- Left: CT. Right: PSMA PET, same axial level, [18F]PSMA-1007 tracer
- acquired on Siemens Biograph mCT Flow 20
- slice position z = -338 mm
- PET matrix 200×200, 4.1 mm in-plane voxel size
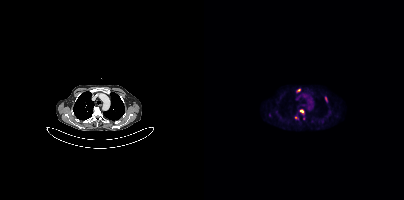
Findings: Coordinates are pixels of the whole 404×200 image, on the PET (right) panel. (showing 4 of 5 foci) PSMA-avid tumor lesion bounding boxes (x1, y1, x2, y2): x1=299 y1=110 x2=304 y2=114 | x1=325 y1=97 x2=327 y2=102. Small PSMA-avid foci (2 to 4 PET voxels across) near (center x, center y): (298, 90) | (296, 117).